Technique: Paired axial CT (left) and PSMA PET (right), [18F]PSMA-1007 tracer.
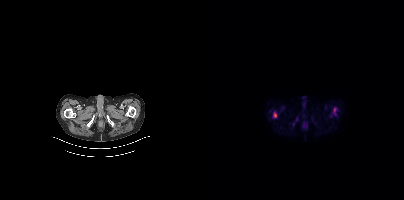
Findings: Coordinates are pixels of the whole 404×200 image, on the PET (right) panel. (showing 3 of 4 foci) PSMA-avid tumor lesion bounding boxes (x0, y0)-(x1, y1): (273, 112)-(276, 117); (334, 108)-(335, 112). Small PSMA-avid focus (2 to 4 PET voxels across) near (center x, center y): (296, 118).